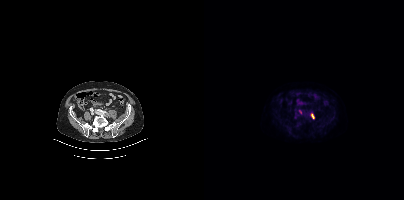
Technique: Paired axial CT (left) and PSMA PET (right), 18F-PSMA tracer. slice 119 of 383. PET matrix 200×200, 4.1 mm in-plane voxel size.
Findings: Coordinates are pixels of the whole 404×200 image, on the PET (right) panel. Small PSMA-avid foci (2 to 4 PET voxels across) near (center x, center y): (300, 111) | (295, 117) | (311, 114) | (313, 117).